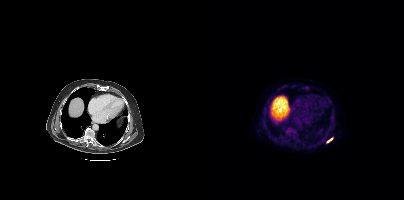
- Left: CT. Right: PSMA PET, same axial level, [18F]PSMA-1007 tracer
- slice 276 of 431
Findings: Coordinates are pixels of the whole 404×200 image, on the PET (right) panel. PSMA-avid tumor lesion bounding box (x1, y1, x2, y2): x1=327 y1=138 x2=332 y2=142.